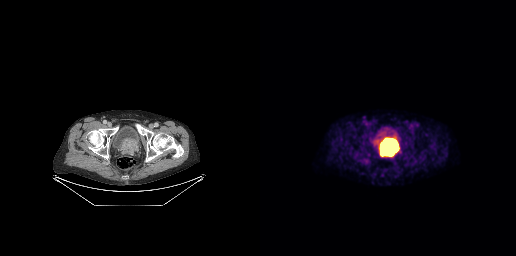
Coordinates are pixels of the whole 516×256 image, on the PET (right) panel. PSMA-avid tumor lesion bounding box (x0, y0)-(x1, y1): (381, 139)-(396, 155).